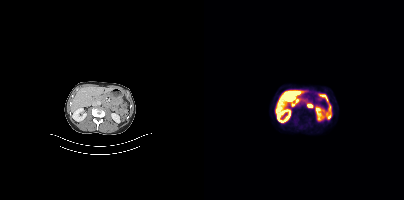
Findings: Negative for PSMA-avid disease on this slice.
- Left: CT. Right: PSMA PET, same axial level, [18F]PSMA-1007 tracer
- PET matrix 200×200, 4.1 mm in-plane voxel size